Paired axial CT (left) and PSMA PET (right), 68Ga tracer. Acquired on Siemens Biograph 64-4R TruePoint. Slice 77 of 195.
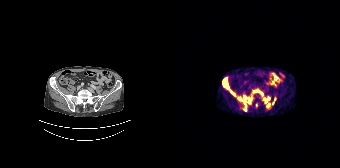
Coordinates are pixels of the whole 340×168 image, on the PET (right) panel. (showing 8 of 14 foci) PSMA-avid tumor lesion bounding boxes (x0,y0,x1,y1): [223,78,228,88] [243,104,247,111] [230,90,234,95] [267,103,269,107]. Small PSMA-avid foci (2 to 4 PET voxels across) near (center x, center y): (257, 90) (268, 98) (265, 101) (239, 98).